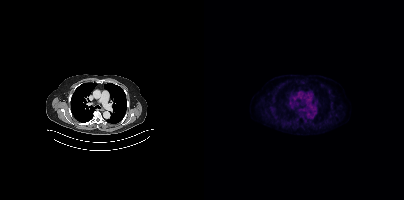
Paired axial CT (left) and PSMA PET (right), [18F]PSMA-1007 tracer. PET matrix 200×200, 4.1 mm in-plane voxel size. Negative for PSMA-avid disease on this slice.